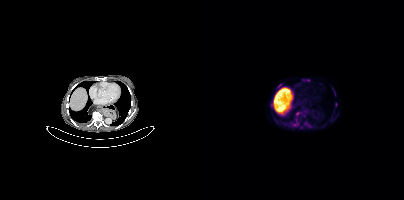
Coordinates are pixels of the whole 404×200 image, on the PET (right) panel. (showing 2 of 4 foci) Small PSMA-avid foci (2 to 4 PET voxels across) near (center x, center y): (297, 113) (294, 124).